- Paired axial CT (left) and PSMA PET (right), [18F]PSMA-1007 tracer
- PET matrix 200×200, 4.1 mm in-plane voxel size
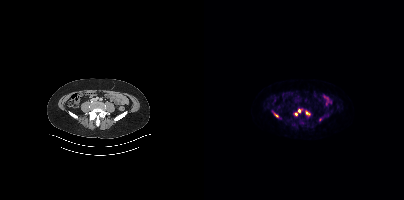
Findings: Coordinates are pixels of the whole 404×200 image, on the PET (right) panel. (showing 4 of 5 foci) Small PSMA-avid foci (2 to 4 PET voxels across) near (center x, center y): (299, 110) (307, 113) (276, 115) (296, 114).